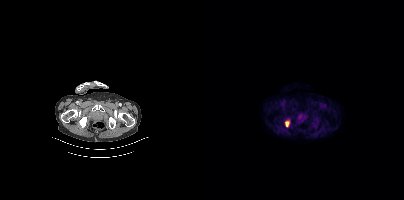
- Paired axial CT (left) and PSMA PET (right), 18F-PSMA tracer
- acquired on Siemens Biograph mCT Flow 20
Findings: Coordinates are pixels of the whole 404×200 image, on the PET (right) panel. PSMA-avid tumor lesion bounding box (x1, y1, x2, y2): x1=285 y1=119 x2=290 y2=126.